Left: CT. Right: PSMA PET, same axial level, 18F tracer. Slice 311 of 427. PET matrix 200×200, 4.1 mm in-plane voxel size.
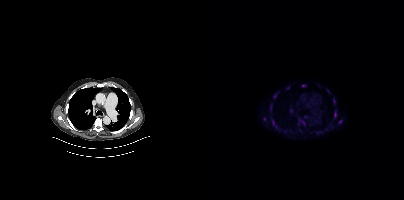
Coordinates are pixels of the whole 404×200 image, on the PET (right) panel. PSMA-avid tumor lesion bounding boxes (partial; 2 more foci not listed):
| # | x0 | y0 | x1 | y1 |
|---|---|---|---|---|
| 1 | 272 | 119 | 277 | 127 |
| 2 | 299 | 119 | 305 | 125 |
| 3 | 334 | 111 | 336 | 118 |
| 4 | 274 | 93 | 276 | 98 |
| 5 | 333 | 99 | 335 | 103 |
| 6 | 270 | 105 | 271 | 109 |
Small PSMA-avid foci (2 to 4 PET voxels across) near (center x, center y): (291, 110); (340, 121); (303, 85); (264, 119); (328, 91); (305, 116).